- Left: CT. Right: PSMA PET, same axial level, [18F]PSMA-1007 tracer
- acquired on Siemens Biograph mCT Flow 20
- slice 255 of 381
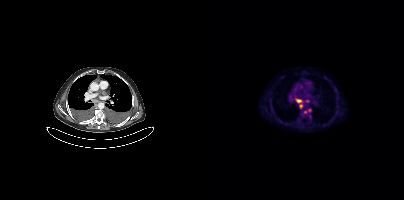
Findings: Coordinates are pixels of the whole 404×200 image, on the PET (right) panel. PSMA-avid tumor lesion bounding boxes (x0,y0,x1,y1): [296,99,301,102]; [305,100,309,102]. Small PSMA-avid foci (2 to 4 PET voxels across) near (center x, center y): (301, 105); (305, 112); (309, 110).